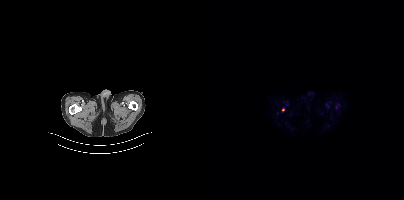
Findings: Coordinates are pixels of the whole 404×200 image, on the PET (right) panel. Small PSMA-avid focus (2 to 4 PET voxels across) near (center x, center y): (282, 109).
Technique: Paired axial CT (left) and PSMA PET (right), [18F]PSMA-1007 tracer. PET matrix 200×200, 4.1 mm in-plane voxel size.